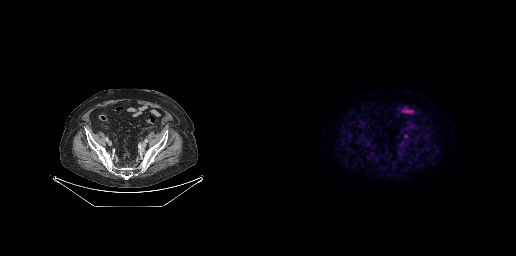
{"modality":"PSMA PET/CT","view":"axial","tracer":"[18F]PSMA-1007","image_size":[516,256],"boxes_on":"pet_panel","coord_format":"x0,y0,x1,y1","lesion_bboxes":[],"small_foci_centers":[[405,136]]}